Paired axial CT (left) and PSMA PET (right), 18F-PSMA tracer. Slice 1 of 963. PET matrix 200×200, 4.1 mm in-plane voxel size.
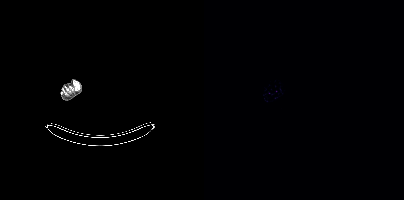
Negative for PSMA-avid disease on this slice.